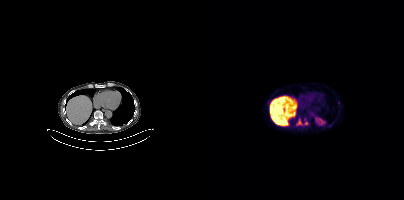
Two-panel axial: CT | PSMA PET, 18F tracer. Coordinates are pixels of the whole 404×200 image, on the PET (right) panel. PSMA-avid tumor lesion bounding boxes (x0,y0,x1,y1): [297,119,302,126]; [304,120,308,125].